Technique: Two-panel axial: CT | PSMA PET, [18F]PSMA-1007 tracer. PET matrix 168×168, 4.1 mm in-plane voxel size.
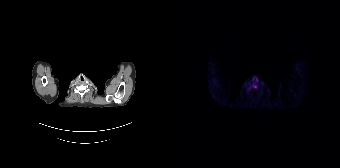
Findings: Coordinates are pixels of the whole 340×168 image, on the PET (right) panel. Small PSMA-avid focus (2 to 4 PET voxels across) near (center x, center y): (254, 86).